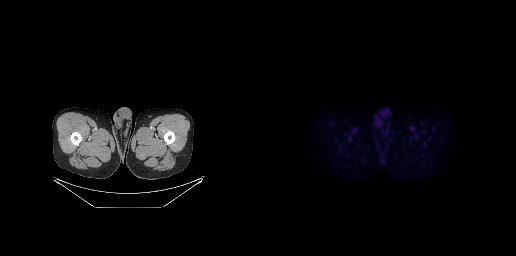
No PSMA-avid tumor lesions on this slice.